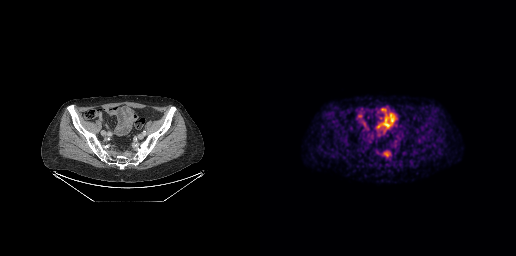
No PSMA-avid tumor lesions on this slice.